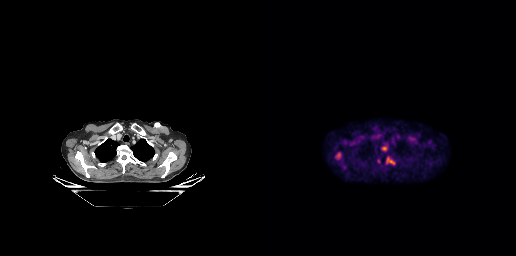
Technique: Paired axial CT (left) and PSMA PET (right), [18F]PSMA-1007 tracer. acquired on GE Discovery 690. slice position z = -191 mm. PET matrix 256×256, 2.7 mm in-plane voxel size.
Findings: Coordinates are pixels of the whole 516×256 image, on the PET (right) panel. PSMA-avid tumor lesion bounding boxes (x1, y1, x2, y2): x1=387 y1=158 x2=394 y2=164 / x1=336 y1=153 x2=340 y2=158.